Technique: Paired axial CT (left) and PSMA PET (right), 18F tracer. slice position z = -1196 mm. PET matrix 200×200, 4.1 mm in-plane voxel size.
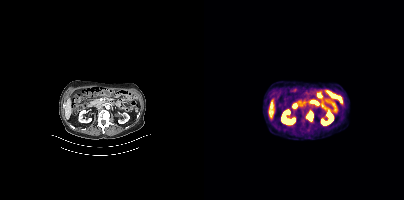
Findings: Coordinates are pixels of the whole 404×200 image, on the PET (right) panel. PSMA-avid tumor lesion bounding box (x0,y0,x1,y1): [307,112,312,119].